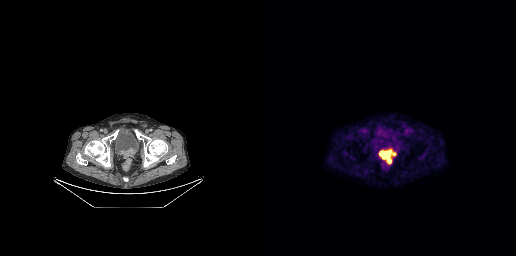
{"modality":"PSMA PET/CT","view":"axial","tracer":"18F-PSMA","image_size":[516,256],"boxes_on":"pet_panel","coord_format":"x0,y0,x1,y1","lesion_bboxes":[[379,150,395,164]]}